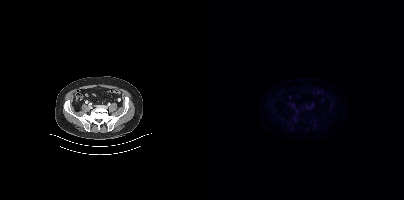
Two-panel axial: CT | PSMA PET, [18F]PSMA-1007 tracer. Slice position z = -1526 mm. PET matrix 200×200, 4.1 mm in-plane voxel size. This slice has no annotated PSMA-avid lesion.